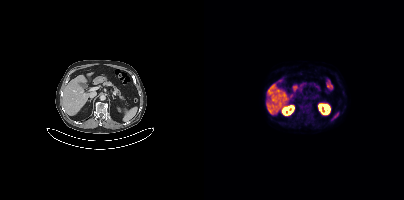
This slice has no annotated PSMA-avid lesion.